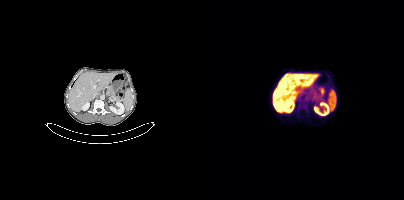
No tumor lesions annotated on this slice.